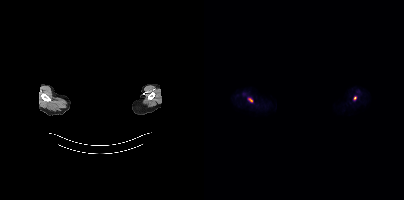
Findings: Coordinates are pixels of the whole 404×200 image, on the PET (right) panel. Small PSMA-avid foci (2 to 4 PET voxels across) near (center x, center y): (250, 99) / (355, 98).
Technique: Two-panel axial: CT | PSMA PET, 18F-PSMA tracer.
Note: The head region is masked for de-identification.